- Two-panel axial: CT | PSMA PET, [18F]PSMA-1007 tracer
- PET matrix 200×200, 4.1 mm in-plane voxel size
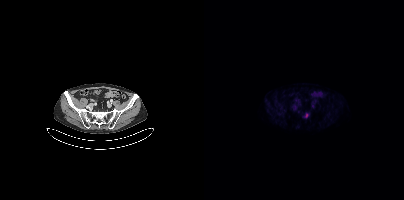
Findings: Coordinates are pixels of the whole 404×200 image, on the PET (right) panel. Small PSMA-avid focus (2 to 4 PET voxels across) near (center x, center y): (306, 115).